Paired axial CT (left) and PSMA PET (right), 18F tracer.
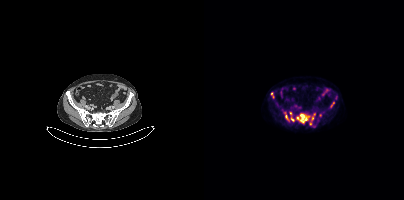
Coordinates are pixels of the whole 404×200 image, on the PET (right) panel. PSMA-avid tumor lesion bounding boxes (partial; 4 more foci not listed):
| # | x0 | y0 | x1 | y1 |
|---|---|---|---|---|
| 1 | 296 | 113 | 309 | 123 |
| 2 | 330 | 102 | 334 | 107 |
| 3 | 285 | 115 | 288 | 119 |
| 4 | 271 | 92 | 273 | 98 |
| 5 | 291 | 117 | 294 | 121 |
Small PSMA-avid foci (2 to 4 PET voxels across) near (center x, center y): (290, 113); (312, 118); (310, 123).